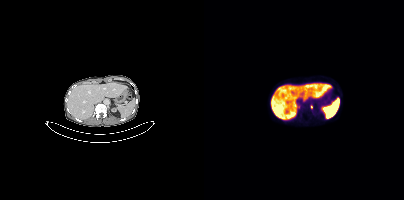
{"image_size":[404,200],"boxes_on":"pet_panel","coord_format":"x0,y0,x1,y1","lesion_bboxes":[],"small_foci_centers":[[298,106],[311,107]],"modality":"PSMA PET/CT","view":"axial","tracer":"18F"}